The face region was removed for patient privacy by blanking a rectangle over the head.
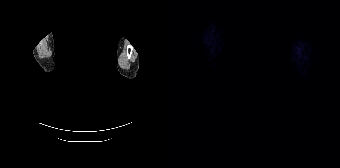
No PSMA-avid tumor lesions on this slice.